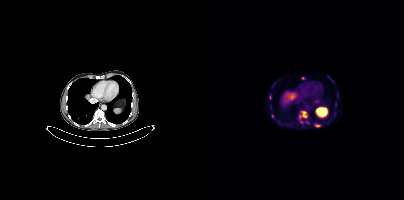
Coordinates are pixels of the whole 404×200 image, on the PET (right) panel. (showing 5 of 7 foci) PSMA-avid tumor lesion bounding boxes (x0,y0,x1,y1): [299,111,307,119]; [315,124,320,126]. Small PSMA-avid foci (2 to 4 PET voxels across) near (center x, center y): (303, 78); (301, 121); (307, 122).